- Two-panel axial: CT | PSMA PET, 18F-PSMA tracer
- slice position z = -1486 mm
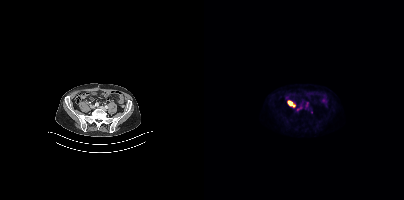
Findings: Coordinates are pixels of the whole 404×200 image, on the PET (right) panel. PSMA-avid tumor lesion bounding box (x1, y1, x2, y2): x1=287 y1=100 x2=295 y2=107.